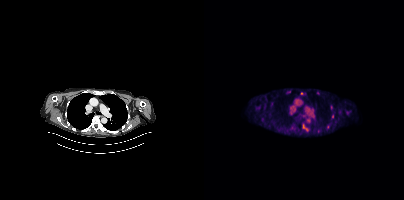
{"image_size":[404,200],"boxes_on":"pet_panel","coord_format":"x0,y0,x1,y1","partial":true,"lesion_bboxes":[[303,124,307,130]],"small_foci_centers":[[332,116],[301,93]],"modality":"PSMA PET/CT","view":"axial","tracer":"[18F]PSMA-1007"}